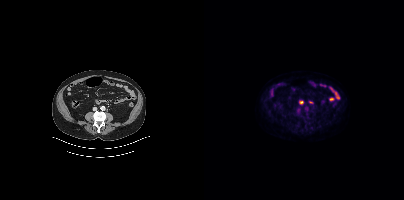
{"image_size":[404,200],"boxes_on":"pet_panel","coord_format":"x0,y0,x1,y1","psma_avid_lesions":false,"modality":"PSMA PET/CT","view":"axial","tracer":"18F-PSMA"}